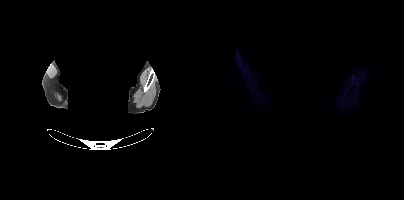
Findings: No tumor lesions annotated on this slice.
Technique: Paired axial CT (left) and PSMA PET (right), 18F tracer. acquired on Siemens Biograph mCT Flow 20. PET matrix 200×200, 4.1 mm in-plane voxel size.
Note: Facial anatomy redacted by setting a rectangular region of the head to black.